Left: CT. Right: PSMA PET, same axial level, 18F tracer. Acquired on GE Discovery 690. PET matrix 256×256, 2.7 mm in-plane voxel size.
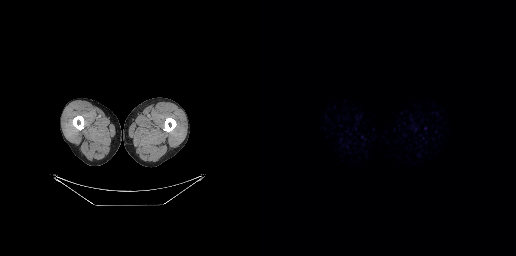
No tumor lesions annotated on this slice.